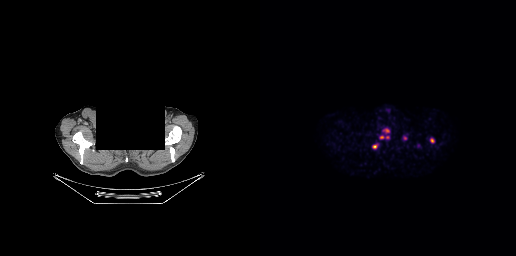
{"modality":"PSMA PET/CT","view":"axial","tracer":"18F-PSMA","image_size":[516,256],"boxes_on":"pet_panel","coord_format":"x0,y0,x1,y1","redaction":"facial region redacted","lesion_bboxes":[[383,128,389,132],[372,144,377,148],[430,138,434,142],[380,136,384,138]],"small_foci_centers":[[387,137],[405,138]]}